Left: CT. Right: PSMA PET, same axial level, 18F-PSMA tracer.
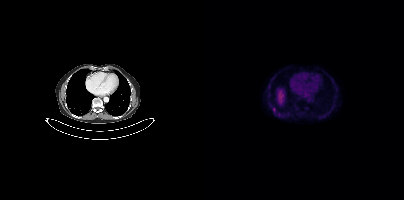
Coordinates are pixels of the whole 404×200 image, on the PET (right) panel. Small PSMA-avid focus (2 to 4 PET voxels across) near (center x, center y): (274, 109).